Technique: Two-panel axial: CT | PSMA PET, [18F]PSMA-1007 tracer. slice position z = -760 mm.
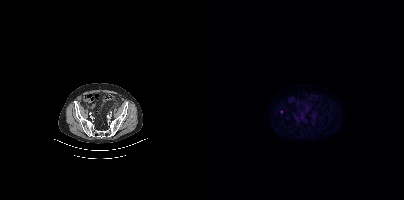
Findings: Coordinates are pixels of the whole 404×200 image, on the PET (right) panel. Small PSMA-avid focus (2 to 4 PET voxels across) near (center x, center y): (281, 112).